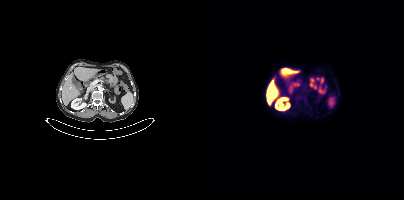
Paired axial CT (left) and PSMA PET (right), 18F tracer. Slice position z = -1222 mm. Negative for PSMA-avid disease on this slice.